Paired axial CT (left) and PSMA PET (right), 18F-PSMA tracer. Acquired on Siemens Biograph mCT Flow 20. Slice 308 of 403. PET matrix 200×200, 4.1 mm in-plane voxel size.
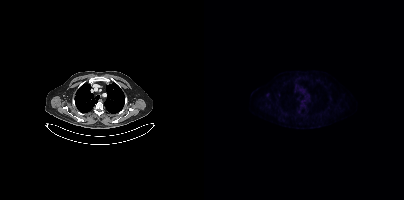
Negative for PSMA-avid disease on this slice.